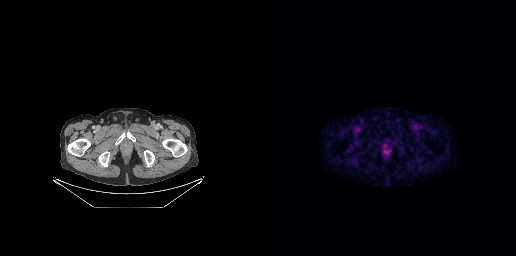
modality: PSMA PET/CT | tracer: 18F-PSMA | view: axial | PET matrix: 256×256
No PSMA-avid tumor lesions on this slice.